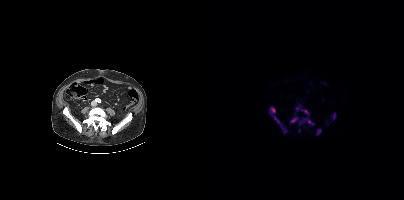
Coordinates are pixels of the whole 404×200 image, on the PET (right) panel. (showing 10 of 11 foci) PSMA-avid tumor lesion bounding boxes (x1, y1, x2, y2): x1=274 y1=117 x2=283 y2=128 | x1=290 y1=117 x2=297 y2=122 | x1=270 y1=107 x2=275 y2=113 | x1=304 y1=119 x2=313 y2=125 | x1=301 y1=109 x2=308 y2=113 | x1=317 y1=129 x2=320 y2=134 | x1=333 y1=113 x2=335 y2=119 | x1=284 y1=129 x2=286 y2=133. Small PSMA-avid foci (2 to 4 PET voxels across) near (center x, center y): (297, 108) | (301, 121).